Two-panel axial: CT | PSMA PET, [18F]PSMA-1007 tracer. Slice 268 of 401.
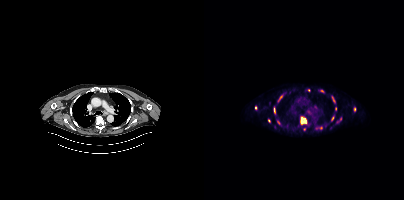
Coordinates are pixels of the whole 404×200 image, on the PET (right) panel. (showing 14 of 17 foci) PSMA-avid tumor lesion bounding boxes (x0,y0,x1,y1): [300,117,306,124]; [278,95,282,101]; [332,96,335,102]; [331,116,333,120]; [274,108,275,112]. Small PSMA-avid foci (2 to 4 PET voxels across) near (center x, center y): (315, 107); (354, 109); (322, 91); (335, 108); (255, 107); (269, 121); (278, 122); (320, 128); (340, 118).